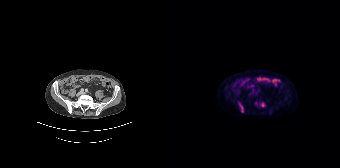
Coordinates are pixels of the whole 340×168 image, on the PET (right) panel. PSMA-avid tumor lesion bounding box (x0, y0)-(x1, y1): (239, 103)-(243, 111). Small PSMA-avid focus (2 to 4 PET voxels across) near (center x, center y): (262, 105). Left: CT. Right: PSMA PET, same axial level, [18F]PSMA-1007 tracer. Acquired on Siemens Biograph 64-4R TruePoint. Slice position z = -1500 mm.